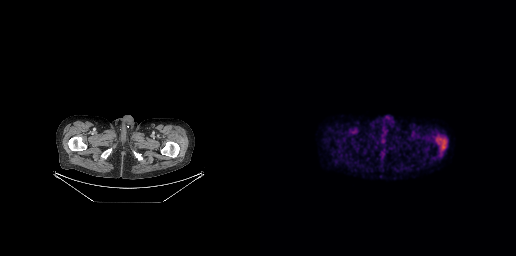
{"modality":"PSMA PET/CT","view":"axial","tracer":"18F-PSMA","image_size":[516,256],"boxes_on":"pet_panel","coord_format":"x0,y0,x1,y1","psma_avid_lesions":false}